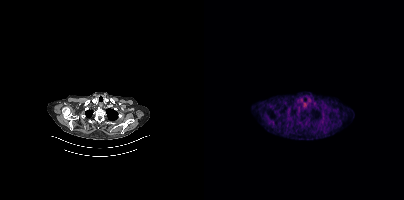
Left: CT. Right: PSMA PET, same axial level, 68Ga tracer. Acquired on Siemens Biograph mCT Flow 20. Slice 331 of 405. PET matrix 200×200, 4.1 mm in-plane voxel size. No tumor lesions annotated on this slice.